modality: PSMA PET/CT | tracer: 18F | view: axial
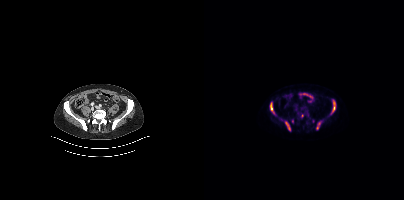
Coordinates are pixels of the whole 404×200 image, on the PET (right) panel. (showing 6 of 7 foci) PSMA-avid tumor lesion bounding boxes (x0, y0)-(x1, y1): (270, 102)-(274, 114) / (331, 100)-(335, 113) / (285, 121)-(290, 130) / (316, 121)-(321, 129). Small PSMA-avid foci (2 to 4 PET voxels across) near (center x, center y): (302, 115) / (292, 120).